- Two-panel axial: CT | PSMA PET, 18F-PSMA tracer
- slice position z = -1059 mm
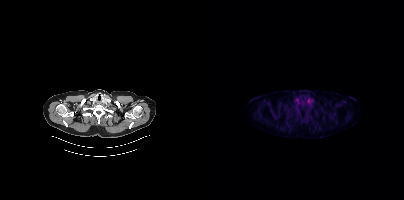
Findings: Negative for PSMA-avid disease on this slice.